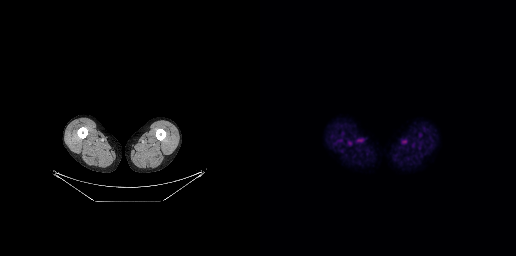
Left: CT. Right: PSMA PET, same axial level, [18F]PSMA-1007 tracer. Acquired on GE Discovery 690. This slice has no annotated PSMA-avid lesion.